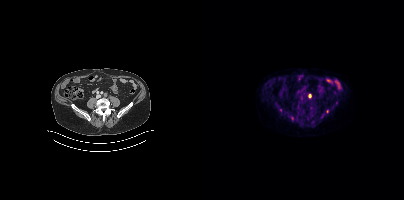
Coordinates are pixels of the whole 404×200 image, on the PET (right) panel. (showing 3 of 4 foci) Small PSMA-avid foci (2 to 4 PET voxels across) near (center x, center y): (291, 117) | (310, 95) | (327, 111).